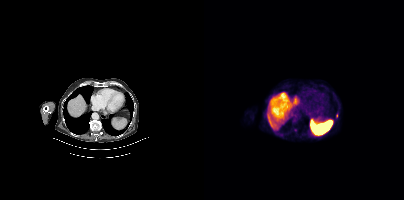
Findings: Coordinates are pixels of the whole 404×200 image, on the PET (right) panel. Small PSMA-avid foci (2 to 4 PET voxels across) near (center x, center y): (295, 130) / (336, 115).
- Paired axial CT (left) and PSMA PET (right), 18F-PSMA tracer
- slice 249 of 411